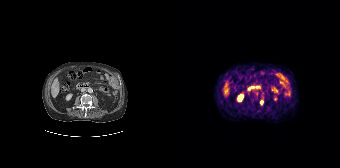
- Two-panel axial: CT | PSMA PET, 68Ga tracer
- slice 98 of 195
Findings: Coordinates are pixels of the whole 340×168 image, on the PET (right) panel. PSMA-avid tumor lesion bounding box (x0,y0,x1,y1): [260,100,263,104].